- Paired axial CT (left) and PSMA PET (right), 18F tracer
- slice position z = -987 mm
- PET matrix 200×200, 4.1 mm in-plane voxel size
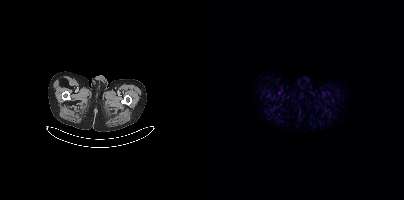
Findings: No PSMA-avid tumor lesions on this slice.